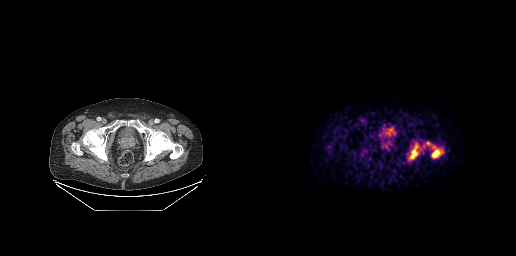
Two-panel axial: CT | PSMA PET, 68Ga tracer. Acquired on GE Discovery 690. Slice position z = -806 mm. Coordinates are pixels of the whole 516×256 image, on the PET (right) panel. (showing 3 of 4 foci) PSMA-avid tumor lesion bounding boxes (x1, y1, x2, y2): x1=411 y1=145 x2=417 y2=158 | x1=432 y1=149 x2=441 y2=157. Small PSMA-avid focus (2 to 4 PET voxels across) near (center x, center y): (427, 143).